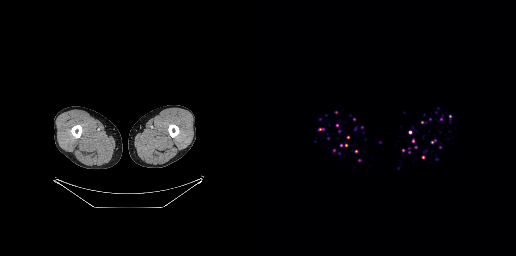
No PSMA-avid tumor lesions on this slice.